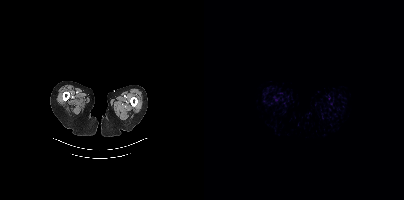
This slice has no annotated PSMA-avid lesion.